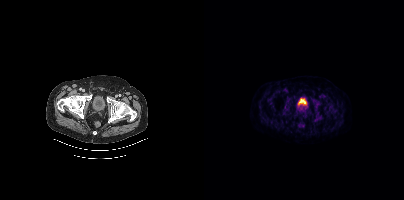
modality: PSMA PET/CT | tracer: 18F | view: axial | PET matrix: 200×200
No PSMA-avid tumor lesions on this slice.